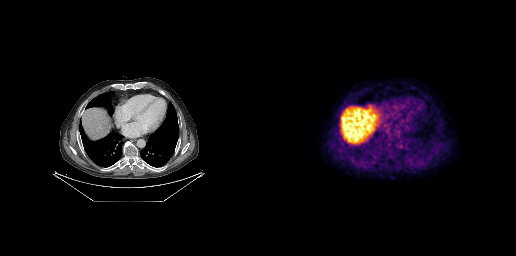
Findings: This slice has no annotated PSMA-avid lesion.
- Two-panel axial: CT | PSMA PET, 18F-PSMA tracer
- PET matrix 256×256, 2.7 mm in-plane voxel size